Left: CT. Right: PSMA PET, same axial level, 18F tracer. Acquired on Siemens Biograph mCT Flow 20. Slice 21 of 373. PET matrix 200×200, 4.1 mm in-plane voxel size.
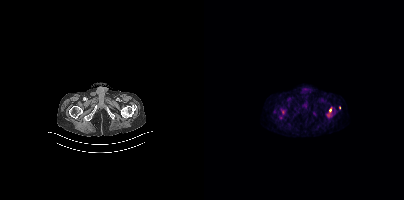
Coordinates are pixels of the whole 404×200 image, on the PET (right) panel. PSMA-avid tumor lesion bounding boxes (x0,y0,x1,y1): [327,107,332,117], [282,110,284,114]. Small PSMA-avid foci (2 to 4 PET voxels across) near (center x, center y): (281, 117), (339, 107).